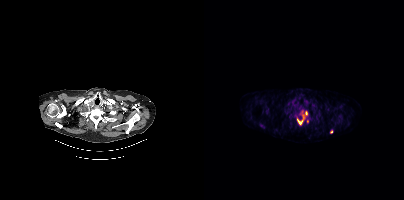
{"image_size":[404,200],"boxes_on":"pet_panel","coord_format":"x0,y0,x1,y1","lesion_bboxes":[[297,111,307,124],[329,129,332,133]],"small_foci_centers":[[307,121]],"modality":"PSMA PET/CT","view":"axial","tracer":"18F-PSMA"}